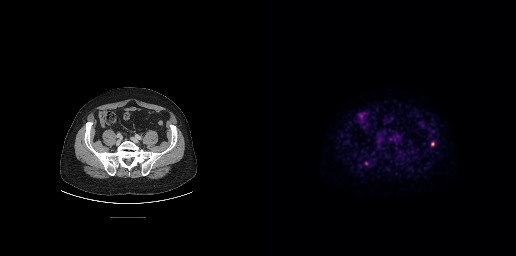
Findings: Coordinates are pixels of the whole 516×256 image, on the PET (right) panel. PSMA-avid tumor lesion bounding box (x0, y0)-(x1, y1): (431, 141)-(434, 146). Small PSMA-avid focus (2 to 4 PET voxels across) near (center x, center y): (366, 163).
Technique: Left: CT. Right: PSMA PET, same axial level, 18F-PSMA tracer.